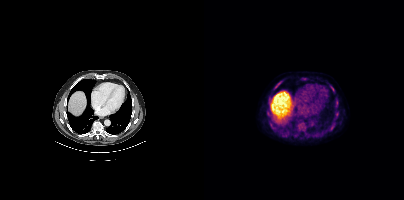
Left: CT. Right: PSMA PET, same axial level, 18F-PSMA tracer. PET matrix 200×200, 4.1 mm in-plane voxel size. Coordinates are pixels of the whole 404×200 image, on the PET (right) panel. PSMA-avid tumor lesion bounding boxes (x0,y0,x1,y1): [276,82,280,87]; [330,86,334,91].